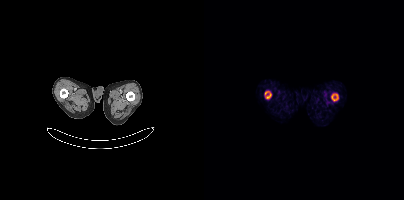
Technique: Left: CT. Right: PSMA PET, same axial level, [18F]PSMA-1007 tracer. slice position z = -382 mm.
Findings: Coordinates are pixels of the whole 404×200 image, on the PET (right) panel. PSMA-avid tumor lesion bounding boxes (x0, y0)-(x1, y1): (331, 93)-(338, 101); (265, 91)-(271, 98).